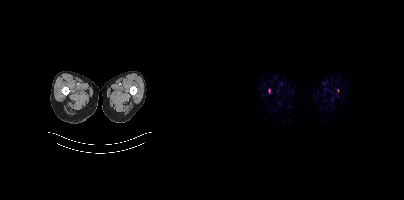
Coordinates are pixels of the whole 404×200 image, on the PET (right) panel. (showing 1 of 2 foci) Small PSMA-avid focus (2 to 4 PET voxels across) near (center x, center y): (269, 90).